Two-panel axial: CT | PSMA PET, [18F]PSMA-1007 tracer. Slice 279 of 397. PET matrix 200×200, 4.1 mm in-plane voxel size.
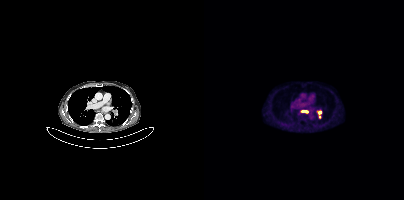
Coordinates are pixels of the whole 404×200 image, on the PET (right) panel. PSMA-avid tumor lesion bounding boxes:
| # | x0 | y0 | x1 | y1 |
|---|---|---|---|---|
| 1 | 300 | 110 | 308 | 113 |
| 2 | 317 | 110 | 321 | 118 |